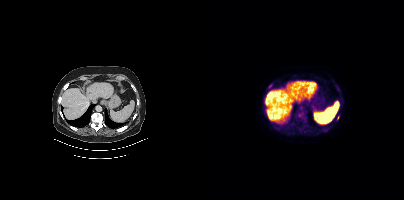
Findings: Coordinates are pixels of the whole 404×200 image, on the PET (right) panel. PSMA-avid tumor lesion bounding boxes (x0, y0)-(x1, y1): (297, 112)-(306, 124) / (268, 84)-(272, 88) / (323, 128)-(326, 132) / (336, 86)-(340, 90) / (295, 123)-(299, 126) / (299, 127)-(302, 131). Small PSMA-avid focus (2 to 4 PET voxels across) near (center x, center y): (338, 117).
- Two-panel axial: CT | PSMA PET, 18F tracer
- acquired on Siemens Biograph mCT Flow 20
- slice 273 of 464
- PET matrix 200×200, 4.1 mm in-plane voxel size